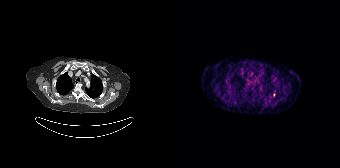
Findings: Coordinates are pixels of the whole 340×168 image, on the PET (right) panel. Small PSMA-avid focus (2 to 4 PET voxels across) near (center x, center y): (274, 94).
- Left: CT. Right: PSMA PET, same axial level, 68Ga tracer
- PET matrix 168×168, 4.1 mm in-plane voxel size